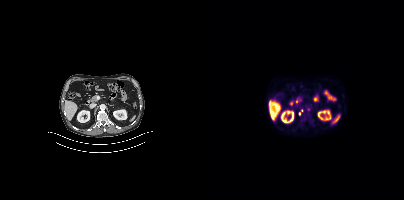
Coordinates are pixels of the whole 404×200 image, on the PET (right) panel. (showing 2 of 3 foci) Small PSMA-avid foci (2 to 4 PET voxels across) near (center x, center y): (302, 110) (299, 113).
modality: PSMA PET/CT | tracer: 18F-PSMA | view: axial | PET matrix: 200×200